Paired axial CT (left) and PSMA PET (right), 18F tracer. Acquired on Siemens Biograph mCT Flow 20. PET matrix 200×200, 4.1 mm in-plane voxel size.
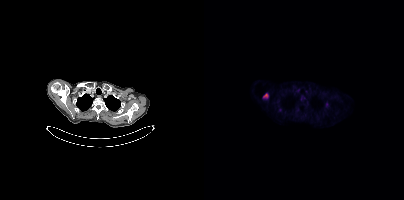
Coordinates are pixels of the whole 404×200 image, on the PET (right) panel. PSMA-avid tumor lesion bounding boxes:
| # | x0 | y0 | x1 | y1 |
|---|---|---|---|---|
| 1 | 263 | 93 | 268 | 98 |